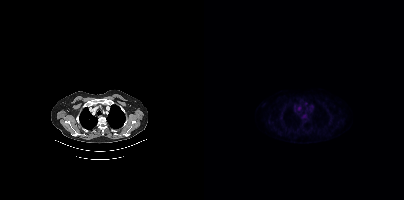
No tumor lesions annotated on this slice.